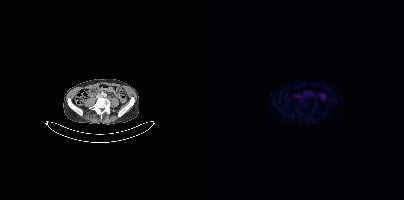
No PSMA-avid tumor lesions on this slice.